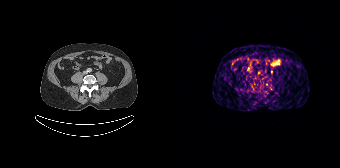
No PSMA-avid tumor lesions on this slice.